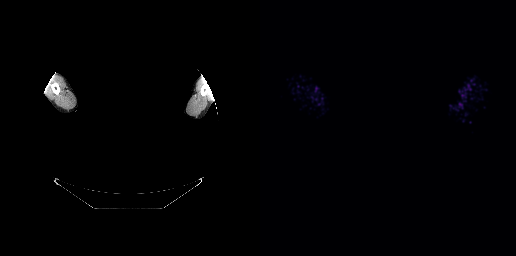
deidentification: face masked with black rectangle | modality: PSMA PET/CT | tracer: 68Ga | view: axial | PET matrix: 256×256
Negative for PSMA-avid disease on this slice.